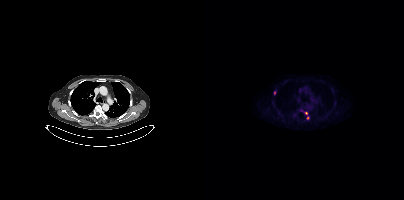
{"modality":"PSMA PET/CT","view":"axial","tracer":"18F","image_size":[404,200],"boxes_on":"pet_panel","coord_format":"x0,y0,x1,y1","lesion_bboxes":[],"small_foci_centers":[[274,92],[306,113],[307,117]]}